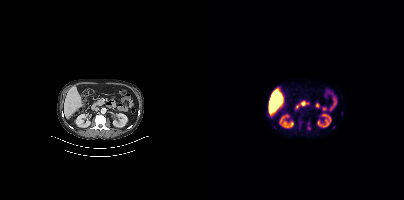
{"modality":"PSMA PET/CT","view":"axial","tracer":"18F","image_size":[404,200],"boxes_on":"pet_panel","coord_format":"x0,y0,x1,y1","lesion_bboxes":[[307,122,310,129],[299,121,301,125]]}